- Left: CT. Right: PSMA PET, same axial level, [18F]PSMA-1007 tracer
- PET matrix 200×200, 4.1 mm in-plane voxel size
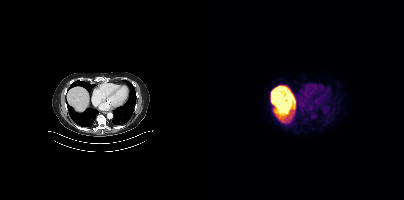
Findings: This slice has no annotated PSMA-avid lesion.